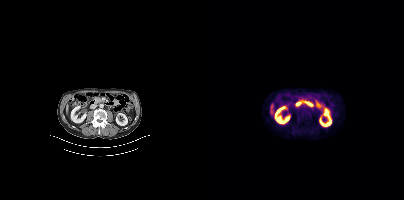
This slice has no annotated PSMA-avid lesion.